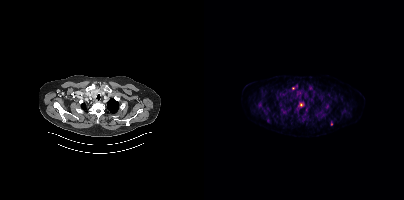
modality: PSMA PET/CT | tracer: [18F]PSMA-1007 | view: axial
Coordinates are pixels of the whole 404×200 image, on the PET (right) panel. (showing 11 of 13 foci) PSMA-avid tumor lesion bounding boxes (x0, y0)-(x1, y1): (257, 101)-(263, 108); (325, 101)-(331, 107); (308, 86)-(312, 90); (304, 107)-(308, 113). Small PSMA-avid foci (2 to 4 PET voxels across) near (center x, center y): (322, 110); (301, 104); (331, 123); (293, 88); (344, 110); (268, 121); (286, 106).